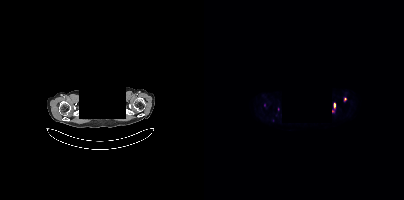
The head region is masked for de-identification.
Coordinates are pixels of the whole 404×200 image, on the PET (right) panel. (showing 2 of 3 foci) Small PSMA-avid foci (2 to 4 PET voxels across) near (center x, center y): (334, 104) / (264, 104).